Technique: Left: CT. Right: PSMA PET, same axial level, 18F-PSMA tracer. acquired on Siemens Biograph mCT Flow 20. slice position z = -1028 mm. PET matrix 200×200, 4.1 mm in-plane voxel size.
Note: A rectangular block over the head has been blanked out for de-identification.
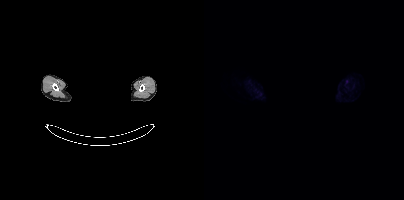
Findings: Negative for PSMA-avid disease on this slice.